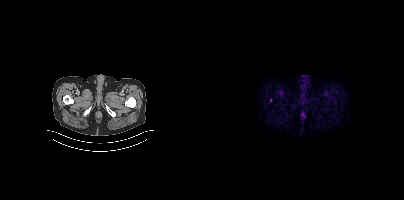
Technique: Paired axial CT (left) and PSMA PET (right), [68Ga]Ga-PSMA-11 tracer. acquired on Siemens Biograph mCT Flow 20. slice 44 of 429. PET matrix 200×200, 4.1 mm in-plane voxel size.
Findings: Coordinates are pixels of the whole 404×200 image, on the PET (right) panel. Small PSMA-avid focus (2 to 4 PET voxels across) near (center x, center y): (270, 100).